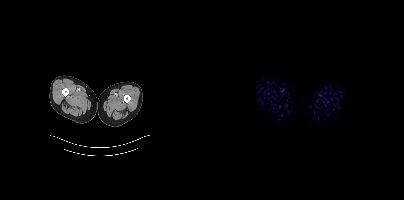
Paired axial CT (left) and PSMA PET (right), [18F]PSMA-1007 tracer. Acquired on Siemens Biograph mCT Flow 20. PET matrix 200×200, 4.1 mm in-plane voxel size. Negative for PSMA-avid disease on this slice.